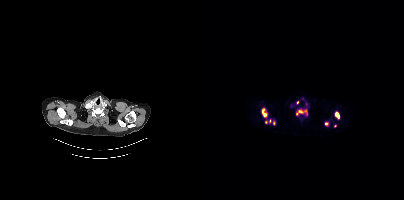
- Left: CT. Right: PSMA PET, same axial level, 18F tracer
- acquired on Siemens Biograph mCT Flow 20
- slice 315 of 367
- PET matrix 200×200, 4.1 mm in-plane voxel size
Findings: Coordinates are pixels of the whole 404×200 image, on the PET (right) panel. (showing 6 of 8 foci) PSMA-avid tumor lesion bounding boxes (x0,y0,x1,y1): [296,110,307,115], [262,108,266,116], [335,112,339,118]. Small PSMA-avid foci (2 to 4 PET voxels across) near (center x, center y): (274, 122), (326, 123), (265, 122).